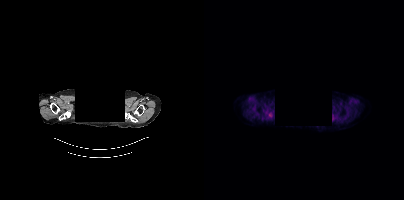
This slice has no annotated PSMA-avid lesion.
Facial anatomy redacted by setting a rectangular region of the head to black.